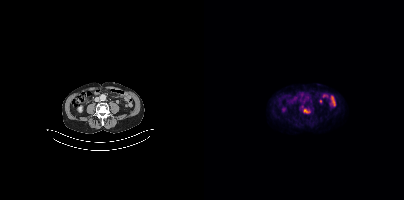
- Left: CT. Right: PSMA PET, same axial level, [18F]PSMA-1007 tracer
- acquired on Siemens Biograph mCT Flow 20
- slice 151 of 423
- PET matrix 200×200, 4.1 mm in-plane voxel size
Findings: Coordinates are pixels of the whole 404×200 image, on the PET (right) panel. PSMA-avid tumor lesion bounding box (x0, y0)-(x1, y1): (303, 109)-(309, 113).